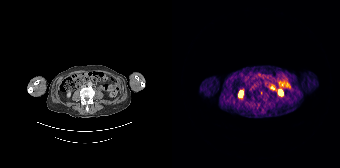
Findings: This slice has no annotated PSMA-avid lesion.
Technique: Left: CT. Right: PSMA PET, same axial level, 68Ga-PSMA tracer. slice 66 of 165.